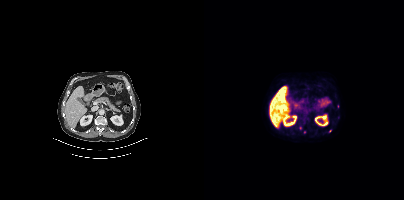
Coordinates are pixels of the whole 404×200 image, on the PET (right) panel. (showing 2 of 5 foci) Small PSMA-avid foci (2 to 4 PET voxels across) near (center x, center y): (300, 127); (330, 130).